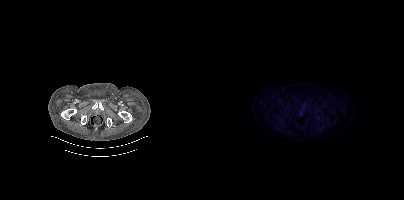
modality: PSMA PET/CT | tracer: 18F | view: axial
This slice has no annotated PSMA-avid lesion.